modality: PSMA PET/CT | tracer: 18F | view: axial | PET matrix: 200×200
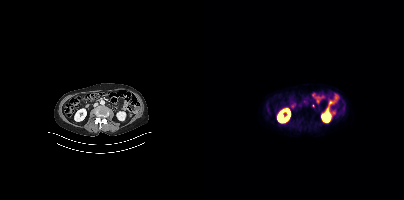
Only PSMA-avid lesion pieces thinner than 2 PET voxels on this slice (not listed).